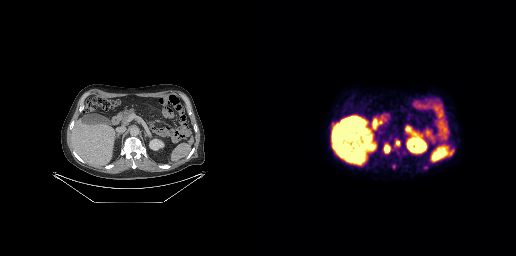
{"modality":"PSMA PET/CT","view":"axial","tracer":"18F-PSMA","image_size":[516,256],"boxes_on":"pet_panel","coord_format":"x0,y0,x1,y1","partial":true,"lesion_bboxes":[[384,144,391,154],[396,141,399,145]],"small_foci_centers":[[394,146]]}